modality: PSMA PET/CT | tracer: 18F | view: axial | PET matrix: 200×200
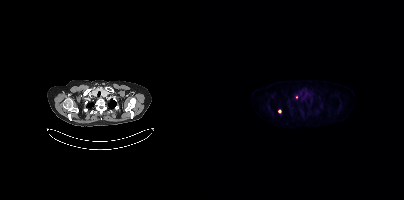
Coordinates are pixels of the whole 404×200 image, on the PET (right) panel. Small PSMA-avid foci (2 to 4 PET voxels across) near (center x, center y): (279, 111), (296, 97).